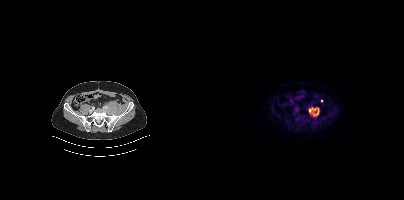
modality: PSMA PET/CT | tracer: 18F-PSMA | view: axial | PET matrix: 200×200
Coordinates are pixels of the whole 404×200 image, on the PET (right) panel. PSMA-avid tumor lesion bounding box (x0, y0)-(x1, y1): (309, 107)-(319, 116). Small PSMA-avid focus (2 to 4 PET voxels across) near (center x, center y): (321, 100).